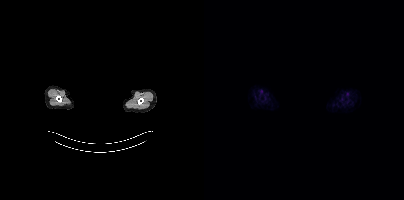
No PSMA-avid tumor lesions on this slice. Facial anatomy redacted by setting a rectangular region of the head to black. Left: CT. Right: PSMA PET, same axial level, 18F-PSMA tracer. Slice 344 of 356.